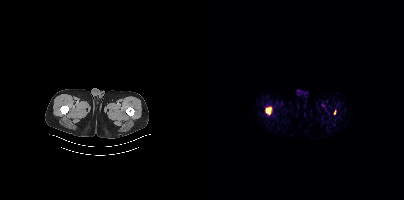
Technique: Left: CT. Right: PSMA PET, same axial level, [18F]PSMA-1007 tracer. acquired on Siemens Biograph mCT Flow 20. slice 8 of 444.
Findings: Coordinates are pixels of the whole 404×200 image, on the PET (right) panel. PSMA-avid tumor lesion bounding box (x0,y0,x1,y1): [266,107,271,114].